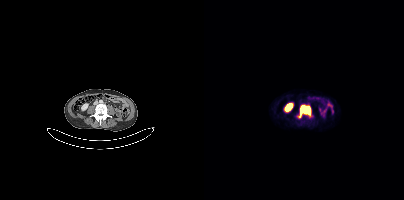
Coordinates are pixels of the whole 404×200 image, on the PET (right) panel. (showing 1 of 2 foci) PSMA-avid tumor lesion bounding box (x1, y1, x2, y2): x1=299 y1=105 x2=310 y2=117.
modality: PSMA PET/CT | tracer: [68Ga]Ga-PSMA-11 | view: axial | PET matrix: 200×200